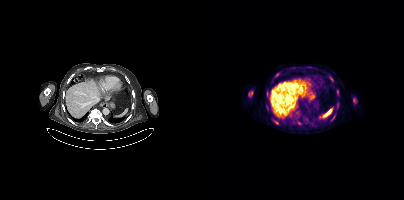
Findings: Coordinates are pixels of the whole 404×200 image, on the PET (right) panel. (showing 9 of 10 foci) PSMA-avid tumor lesion bounding boxes (x1, y1, x2, y2): x1=248 y1=91 x2=252 y2=96 | x1=353 y1=98 x2=356 y2=103 | x1=266 y1=106 x2=269 y2=111 | x1=332 y1=115 x2=335 y2=120 | x1=273 y1=120 x2=278 y2=124 | x1=267 y1=93 x2=269 y2=97. Small PSMA-avid foci (2 to 4 PET voxels across) near (center x, center y): (337, 104) | (276, 74) | (337, 91).
- Two-panel axial: CT | PSMA PET, [18F]PSMA-1007 tracer
- acquired on Siemens Biograph mCT Flow 20
- PET matrix 200×200, 4.1 mm in-plane voxel size